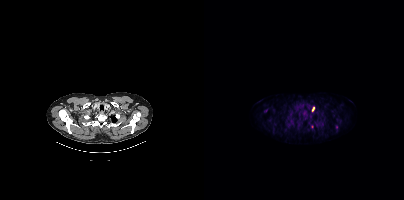
{"modality":"PSMA PET/CT","view":"axial","tracer":"18F","image_size":[404,200],"boxes_on":"pet_panel","coord_format":"x0,y0,x1,y1","lesion_bboxes":[[312,107,314,111]],"small_foci_centers":[[312,126]]}